Technique: Left: CT. Right: PSMA PET, same axial level, 18F tracer. slice 347 of 423. PET matrix 200×200, 4.1 mm in-plane voxel size.
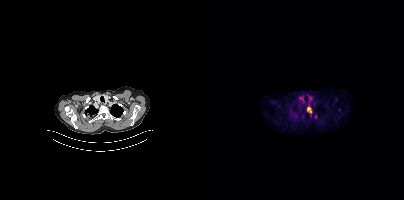
Findings: Coordinates are pixels of the whole 404×200 image, on the PET (right) panel. PSMA-avid tumor lesion bounding box (x0, y0)-(x1, y1): (307, 105)-(312, 113). Small PSMA-avid focus (2 to 4 PET voxels across) near (center x, center y): (315, 116).